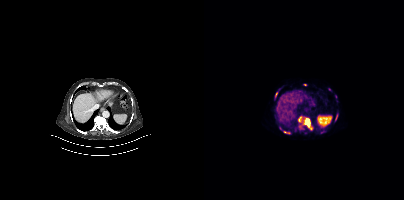
Coordinates are pixels of the whole 404×200 image, on the PET (right) panel. (showing 5 of 9 foci) PSMA-avid tumor lesion bounding boxes (x0,y0,x1,y1): [298,116,312,129], [335,113,338,119], [275,92,277,98]. Small PSMA-avid foci (2 to 4 PET voxels across) near (center x, center y): (285, 132), (305, 84).